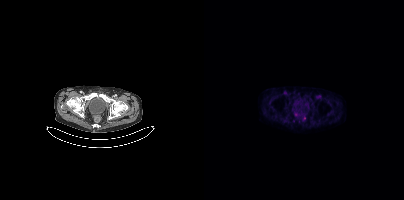
Coordinates are pixels of the whole 404×200 image, on the PET (right) panel. (showing 1 of 2 foci) Small PSMA-avid focus (2 to 4 PET voxels across) near (center x, center y): (295, 113).